A rectangular region was set to black for de-identification. Paired axial CT (left) and PSMA PET (right), 68Ga-PSMA tracer. Slice position z = -351 mm.
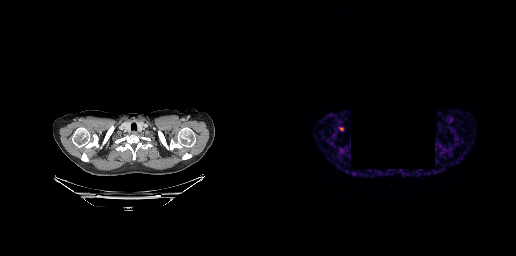
No PSMA-avid tumor lesions on this slice.